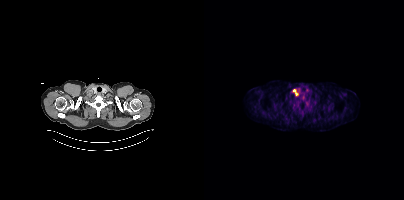
Left: CT. Right: PSMA PET, same axial level, [18F]PSMA-1007 tracer. PET matrix 200×200, 4.1 mm in-plane voxel size. Coordinates are pixels of the whole 404×200 image, on the PET (right) panel. PSMA-avid tumor lesion bounding box (x0, y0)-(x1, y1): (293, 89)-(298, 95).